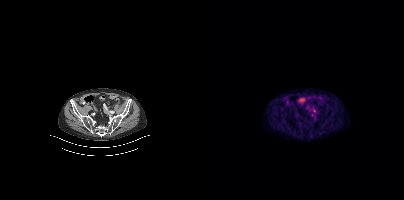
- Paired axial CT (left) and PSMA PET (right), 68Ga tracer
- PET matrix 200×200, 4.1 mm in-plane voxel size
Findings: Coordinates are pixels of the whole 404×200 image, on the PET (right) panel. Small PSMA-avid focus (2 to 4 PET voxels across) near (center x, center y): (314, 110).